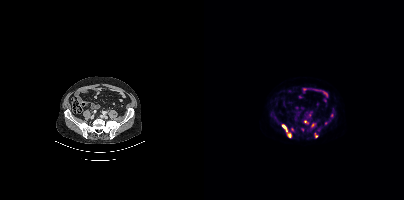
Technique: Paired axial CT (left) and PSMA PET (right), [18F]PSMA-1007 tracer. acquired on Siemens Biograph mCT Flow 20.
Findings: Coordinates are pixels of the whole 404×200 image, on the PET (right) panel. (showing 5 of 6 foci) PSMA-avid tumor lesion bounding boxes (x0,y0,x1,y1): [282,124,291,137]; [315,133,317,137]. Small PSMA-avid foci (2 to 4 PET voxels across) near (center x, center y): (292, 129); (305, 121); (312, 125).